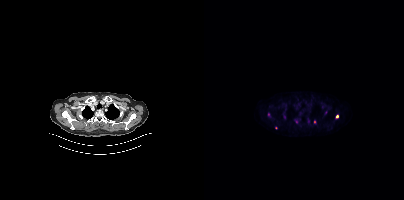
Coordinates are pixels of the whole 404×200 image, on the PET (right) panel. (showing 3 of 4 foci) Small PSMA-avid foci (2 to 4 PET voxels across) near (center x, center y): (297, 122) | (337, 116) | (314, 122). Two-panel axial: CT | PSMA PET, [18F]PSMA-1007 tracer. Acquired on Siemens Biograph mCT Flow 20.